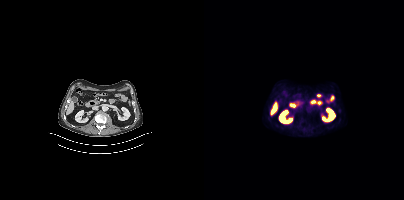
{"modality":"PSMA PET/CT","view":"axial","tracer":"18F-PSMA","image_size":[404,200],"boxes_on":"pet_panel","coord_format":"x0,y0,x1,y1","psma_avid_lesions":false}